Technique: Paired axial CT (left) and PSMA PET (right), 18F tracer. slice 316 of 421.
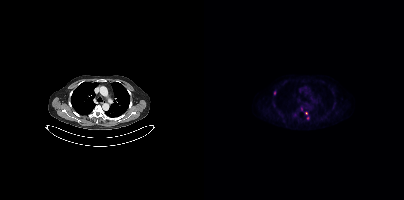
Findings: Coordinates are pixels of the whole 404×200 image, on the PET (right) panel. Small PSMA-avid foci (2 to 4 PET voxels across) near (center x, center y): (274, 92); (306, 112).